Face de-identified by blanking a block of the head. Two-panel axial: CT | PSMA PET, [18F]PSMA-1007 tracer. Slice 416 of 444. PET matrix 200×200, 4.1 mm in-plane voxel size.
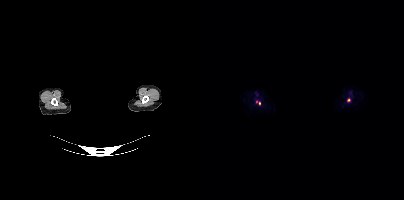
Coordinates are pixels of the whole 404×200 image, on the PET (right) panel. Small PSMA-avid foci (2 to 4 PET voxels across) near (center x, center y): (348, 100) | (259, 103).